Paired axial CT (left) and PSMA PET (right), 18F tracer.
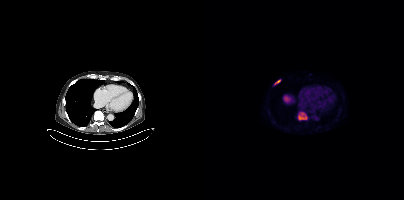
Coordinates are pixels of the whole 404×200 image, on the PET (right) panel. PSMA-avid tumor lesion bounding boxes:
| # | x0 | y0 | x1 | y1 |
|---|---|---|---|---|
| 1 | 298 | 112 | 307 | 120 |
| 2 | 273 | 79 | 281 | 85 |